Paired axial CT (left) and PSMA PET (right), 18F-PSMA tracer. Slice position z = -662 mm.
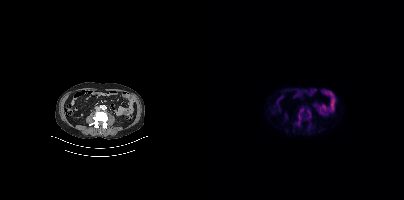
Coordinates are pixels of the whole 404×200 image, on the PET (right) panel. PSMA-avid tumor lesion bounding boxes (partial; 2 more foci not listed):
| # | x0 | y0 | x1 | y1 |
|---|---|---|---|---|
| 1 | 298 | 108 | 303 | 124 |
| 2 | 307 | 110 | 310 | 117 |